Paired axial CT (left) and PSMA PET (right), 18F-PSMA tracer. Acquired on Siemens Biograph mCT Flow 20. Slice 306 of 508.
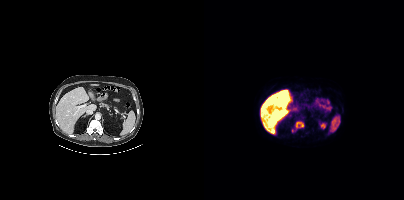
Coordinates are pixels of the whole 404×200 image, on the PET (right) panel. PSMA-avid tumor lesion bounding box (x1, y1, x2, y2): x1=291 y1=121 x2=304 y2=132.